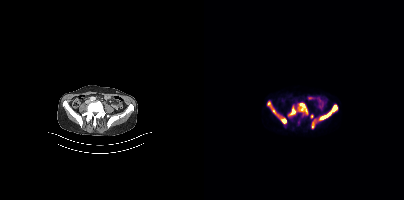
Technique: Left: CT. Right: PSMA PET, same axial level, 18F-PSMA tracer. acquired on Siemens Biograph mCT Flow 20. slice position z = -802 mm.
Findings: Coordinates are pixels of the whole 404×200 image, on the PET (right) panel. PSMA-avid tumor lesion bounding boxes (x1, y1, x2, y2): x1=288 y1=102 x2=308 y2=116; x1=319 y1=104 x2=338 y2=120; x1=267 y1=101 x2=286 y2=124; x1=311 y1=119 x2=315 y2=128; x1=310 y1=114 x2=313 y2=118.